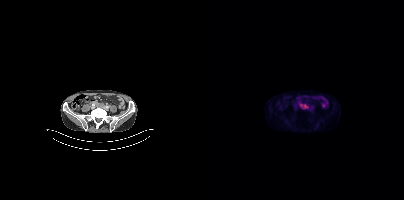
Two-panel axial: CT | PSMA PET, 18F-PSMA tracer. PET matrix 200×200, 4.1 mm in-plane voxel size. Coordinates are pixels of the whole 404×200 image, on the PET (right) panel. PSMA-avid tumor lesion bounding box (x1, y1, x2, y2): x1=300 y1=104 x2=308 y2=108.